modality: PSMA PET/CT | tracer: [18F]PSMA-1007 | view: axial
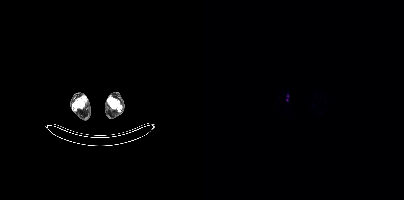
Coordinates are pixels of the whole 404×200 image, on the PET (right) panel. Small PSMA-avid foci (2 to 4 PET voxels across) near (center x, center y): (287, 99) (287, 95).